- Paired axial CT (left) and PSMA PET (right), [18F]PSMA-1007 tracer
- slice position z = -491 mm
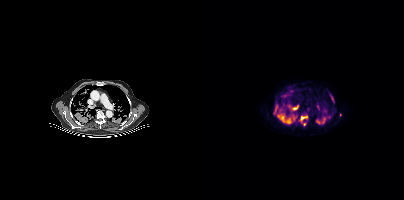
Findings: Coordinates are pixels of the whole 404×200 image, on the PET (right) panel. PSMA-avid tumor lesion bounding boxes (x0,y0,x1,y1): [277,113,296,123] [287,104,298,110] [300,116,307,120] [274,105,277,114] [322,118,325,123] [330,95,334,102]. Small PSMA-avid foci (2 to 4 PET voxels across) near (center x, center y): (317, 121) (318, 106) (340, 115) (304, 124) (279, 110).